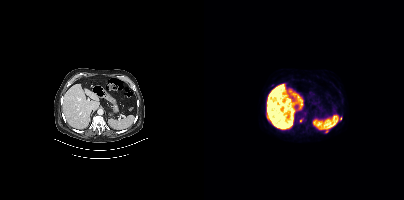
Coordinates are pixels of the whole 404×200 image, on the PET (right) panel. Small PSMA-avid foci (2 to 4 PET voxels across) near (center x, center y): (326, 131); (340, 118); (300, 120). Paired axial CT (left) and PSMA PET (right), 18F tracer. Slice position z = -1088 mm.